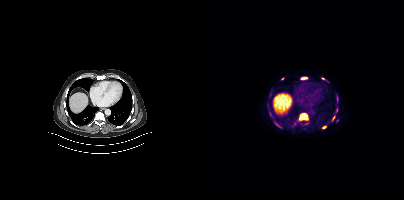
Findings: Coordinates are pixels of the whole 404×200 image, on the PET (right) panel. (showing 8 of 10 foci) PSMA-avid tumor lesion bounding boxes (x0, y0)-(x1, y1): (300, 113)-(307, 119) / (301, 77)-(307, 79). Small PSMA-avid foci (2 to 4 PET voxels across) near (center x, center y): (279, 126) / (323, 127) / (282, 78) / (323, 78) / (333, 117) / (336, 110).
Technique: Paired axial CT (left) and PSMA PET (right), 18F tracer. acquired on Siemens Biograph mCT Flow 20. slice position z = -1090 mm.